Technique: Paired axial CT (left) and PSMA PET (right), [18F]PSMA-1007 tracer. slice position z = -1590 mm. PET matrix 200×200, 4.1 mm in-plane voxel size.
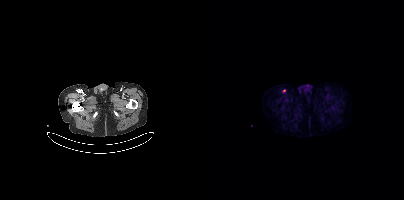
Findings: Coordinates are pixels of the whole 404×200 image, on the PET (right) panel. Small PSMA-avid focus (2 to 4 PET voxels across) near (center x, center y): (284, 90).